- Paired axial CT (left) and PSMA PET (right), 18F-PSMA tracer
- slice 59 of 409
- PET matrix 200×200, 4.1 mm in-plane voxel size
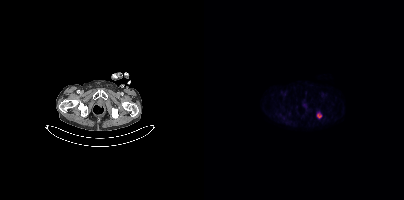
Findings: Coordinates are pixels of the whole 404×200 image, on the PET (right) panel. PSMA-avid tumor lesion bounding box (x0,y0,x1,y1): [317,113,321,117].